modality: PSMA PET/CT | tracer: 18F-PSMA | view: axial | PET matrix: 200×200
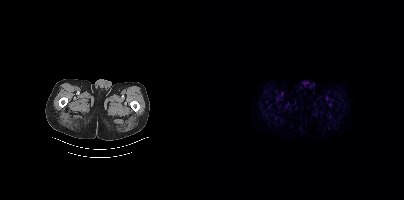
This slice has no annotated PSMA-avid lesion.